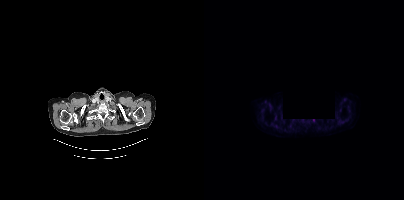
No tumor lesions annotated on this slice.
A block of pixels was blacked out before release to protect privacy.